modality: PSMA PET/CT | tracer: 18F | view: axial
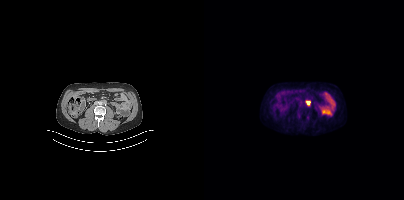
Coordinates are pixels of the whole 404×200 image, on the PET (right) panel. PSMA-avid tumor lesion bounding box (x0, y0)-(x1, y1): (306, 100)-(310, 105).